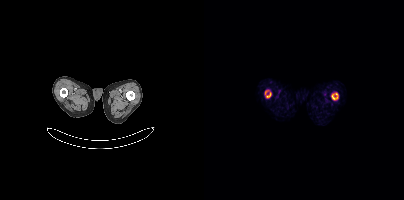
Coordinates are pixels of the whole 404×200 image, on the PET (right) panel. PSMA-avid tumor lesion bounding boxes (x0,y0,x1,y1): [331,92,338,99]; [265,90,271,97].